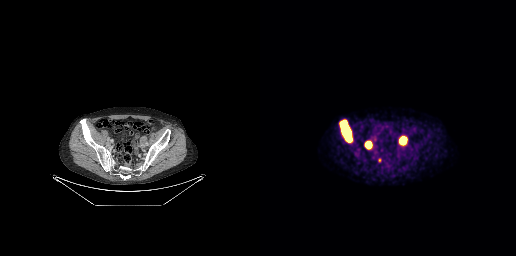
modality: PSMA PET/CT | tracer: [18F]PSMA-1007 | view: axial | PET matrix: 256×256
Coordinates are pixels of the whole 516×256 image, on the PET (right) panel. PSMA-avid tumor lesion bounding boxes (x1, y1, x2, y2): x1=340 y1=121 x2=351 y2=141 | x1=400 y1=137 x2=406 y2=144 | x1=366 y1=142 x2=371 y2=148 | x1=378 y1=158 x2=381 y2=162.